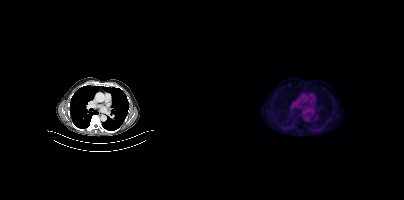
{"modality":"PSMA PET/CT","view":"axial","tracer":"[18F]PSMA-1007","image_size":[404,200],"boxes_on":"pet_panel","coord_format":"x0,y0,x1,y1","lesion_bboxes":[],"small_foci_centers":[[289,84]]}